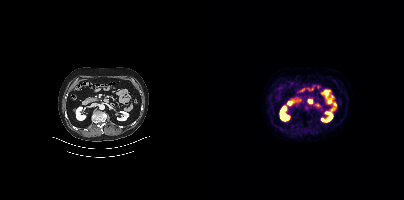
Left: CT. Right: PSMA PET, same axial level, [18F]PSMA-1007 tracer. Acquired on Siemens Biograph mCT Flow 20. Slice 214 of 454. PET matrix 200×200, 4.1 mm in-plane voxel size. No PSMA-avid tumor lesions on this slice.